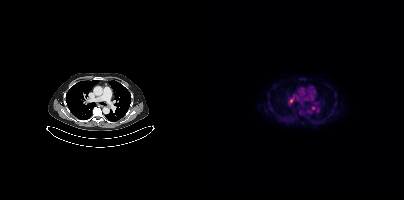
{"modality":"PSMA PET/CT","view":"axial","tracer":"18F-PSMA","image_size":[404,200],"boxes_on":"pet_panel","coord_format":"x0,y0,x1,y1","lesion_bboxes":[[290,98,293,102]],"small_foci_centers":[[313,107],[317,110]]}